Technique: Left: CT. Right: PSMA PET, same axial level, 18F tracer.
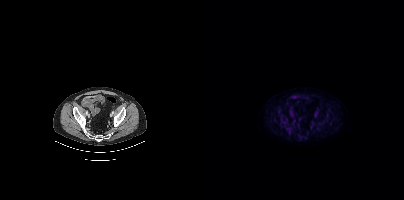
Findings: This slice has no annotated PSMA-avid lesion.